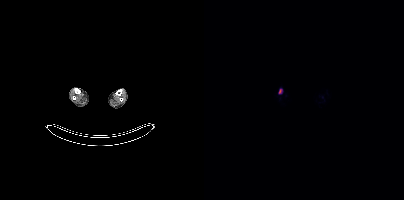
Technique: Left: CT. Right: PSMA PET, same axial level, [18F]PSMA-1007 tracer. slice 133 of 963. PET matrix 200×200, 4.1 mm in-plane voxel size.
Findings: Coordinates are pixels of the whole 404×200 image, on the PET (right) panel. Small PSMA-avid focus (2 to 4 PET voxels across) near (center x, center y): (280, 92).